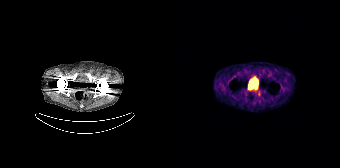
{"modality":"PSMA PET/CT","view":"axial","tracer":"[68Ga]Ga-PSMA-11","image_size":[340,168],"boxes_on":"pet_panel","coord_format":"x0,y0,x1,y1","psma_avid_lesions":false}